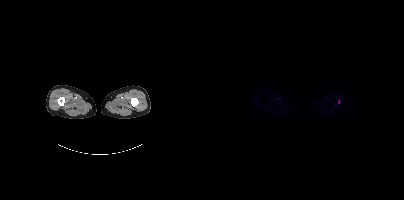
Coordinates are pixels of the whole 404×200 image, on the PET (right) panel. Small PSMA-avid focus (2 to 4 PET voxels across) near (center x, center y): (338, 102).